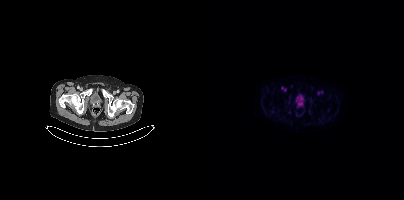
Negative for PSMA-avid disease on this slice.